Any black rectangle over the head is a privacy mask, not anatomy.
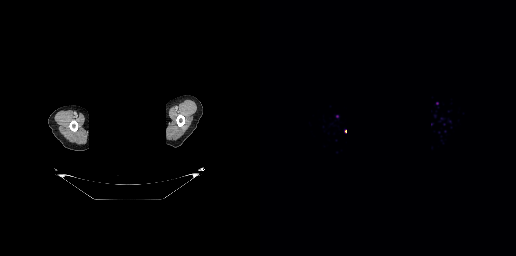
No PSMA-avid tumor lesions on this slice.